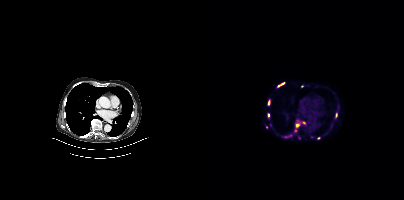
Two-panel axial: CT | PSMA PET, 68Ga-PSMA tracer. Acquired on Siemens Biograph mCT Flow 20. Coordinates are pixels of the whole 404×200 image, on the PET (right) panel. (showing 8 of 13 foci) PSMA-avid tumor lesion bounding box (x1, y1, x2, y2): x1=277 y1=83 x2=283 y2=87. Small PSMA-avid foci (2 to 4 PET voxels across) near (center x, center y): (297, 125) | (268, 102) | (268, 115) | (266, 127) | (318, 138) | (298, 122) | (295, 130).